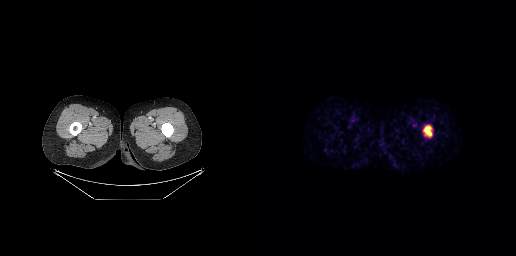
Findings: Coordinates are pixels of the whole 516×256 image, on the PET (right) panel. PSMA-avid tumor lesion bounding box (x0,y0,x1,y1): [423,126,432,136].
Technique: Paired axial CT (left) and PSMA PET (right), 68Ga tracer.